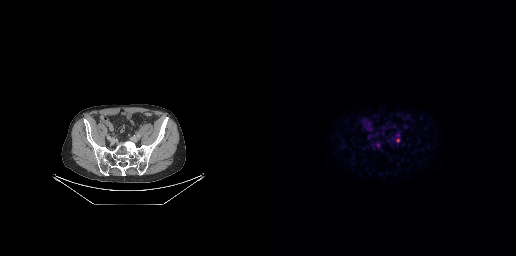
Findings: Coordinates are pixels of the whole 516×256 image, on the PET (right) panel. (showing 1 of 2 foci) Small PSMA-avid focus (2 to 4 PET voxels across) near (center x, center y): (397, 140).
Technique: Paired axial CT (left) and PSMA PET (right), 18F tracer. acquired on GE Discovery 690. PET matrix 256×256, 2.7 mm in-plane voxel size.